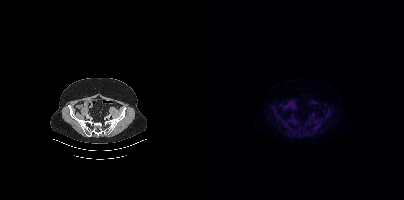
modality: PSMA PET/CT | tracer: [18F]PSMA-1007 | view: axial | PET matrix: 200×200
Negative for PSMA-avid disease on this slice.